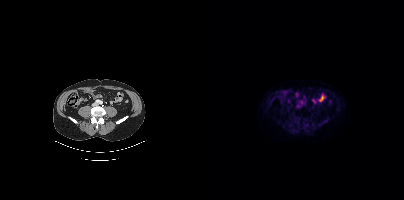
This slice has no annotated PSMA-avid lesion.